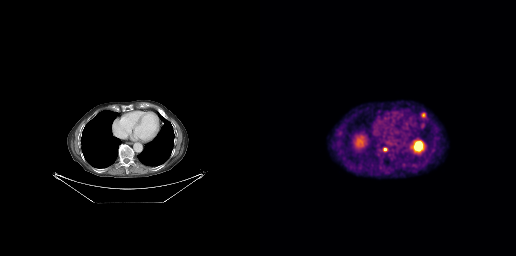
Coordinates are pixels of the whole 516×256 image, on the PET (right) panel. PSMA-avid tumor lesion bounding box (x1, y1, x2, y2): x1=421 y1=112 x2=425 y2=117. Small PSMA-avid focus (2 to 4 PET voxels across) near (center x, center y): (385, 149). Paired axial CT (left) and PSMA PET (right), 18F tracer.